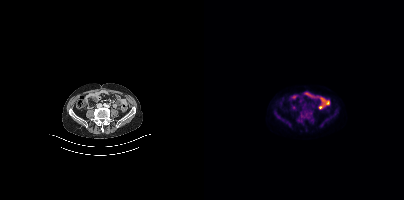
This slice has no annotated PSMA-avid lesion.
modality: PSMA PET/CT | tracer: [18F]PSMA-1007 | view: axial | PET matrix: 200×200